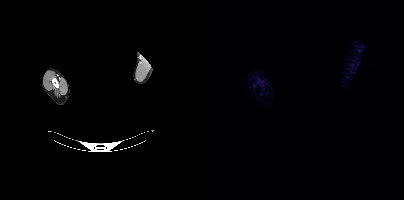
Technique: Paired axial CT (left) and PSMA PET (right), [68Ga]Ga-PSMA-11 tracer. acquired on Siemens Biograph mCT Flow 20. slice 425 of 438.
Note: The face region was removed for patient privacy by blanking a rectangle over the head.
Findings: No PSMA-avid tumor lesions on this slice.